- Two-panel axial: CT | PSMA PET, 68Ga tracer
- PET matrix 168×168, 4.1 mm in-plane voxel size
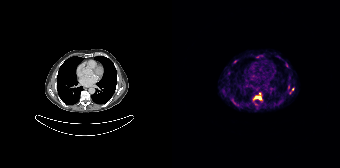
Findings: Coordinates are pixels of the whole 340×168 image, on the PET (right) panel. (showing 3 of 5 foci) PSMA-avid tumor lesion bounding box (x1, y1, x2, y2): x1=253 y1=93 x2=261 y2=100. Small PSMA-avid foci (2 to 4 PET voxels across) near (center x, center y): (293, 89) | (288, 87).